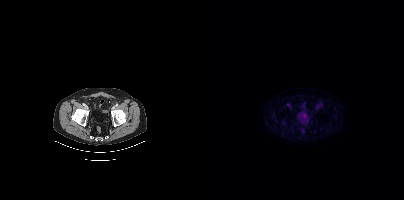
Negative for PSMA-avid disease on this slice.